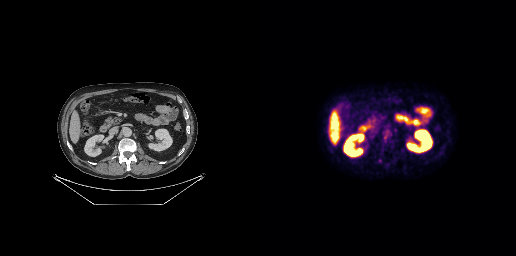
Two-panel axial: CT | PSMA PET, 18F tracer. Acquired on GE Discovery 690. PET matrix 256×256, 2.7 mm in-plane voxel size. No PSMA-avid tumor lesions on this slice.